- Paired axial CT (left) and PSMA PET (right), [68Ga]Ga-PSMA-11 tracer
- acquired on Siemens Biograph 64-4R TruePoint
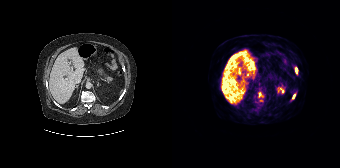
Findings: Coordinates are pixels of the whole 340×168 image, on the PET (right) panel. PSMA-avid tumor lesion bounding boxes (x1, y1, x2, y2): x1=295 y1=67 x2=297 y2=73 | x1=292 y1=94 x2=295 y2=99 | x1=259 y1=92 x2=262 y2=97.